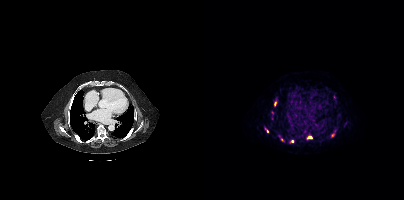
Coordinates are pixels of the whole 404×200 image, on the PET (right) panel. (showing 6 of 7 foci) PSMA-avid tumor lesion bounding boxes (x0, y0)-(x1, y1): (274, 101)-(276, 106); (331, 133)-(334, 137); (307, 136)-(312, 138); (265, 128)-(268, 132). Small PSMA-avid foci (2 to 4 PET voxels across) near (center x, center y): (282, 139); (292, 141).